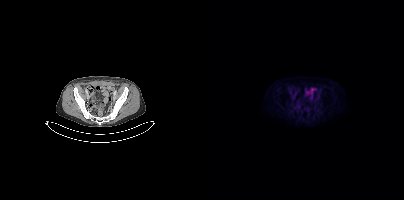
{"modality":"PSMA PET/CT","view":"axial","tracer":"18F-PSMA","image_size":[404,200],"boxes_on":"pet_panel","coord_format":"x0,y0,x1,y1","psma_avid_lesions":false}